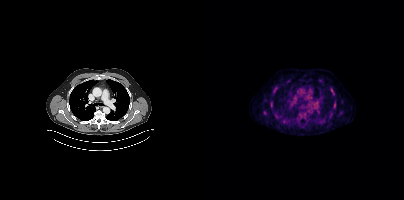
Coordinates are pixels of the whole 404×200 image, on the PET (right) panel. (showing 1 of 2 foci) Small PSMA-avid focus (2 to 4 PET voxels across) near (center x, center y): (332, 90).